Paired axial CT (left) and PSMA PET (right), 68Ga tracer. Slice position z = -639 mm.
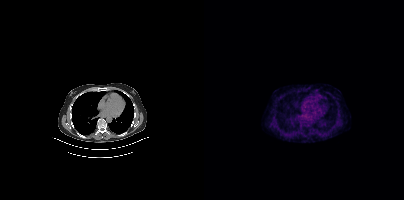
This slice has no annotated PSMA-avid lesion.